- Left: CT. Right: PSMA PET, same axial level, 18F tracer
- slice 145 of 405
- PET matrix 200×200, 4.1 mm in-plane voxel size
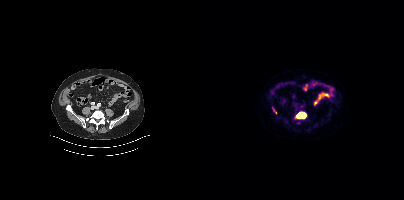
Findings: Coordinates are pixels of the whole 404×200 image, on the PET (right) panel. PSMA-avid tumor lesion bounding boxes (x1, y1, x2, y2): x1=296 y1=112 x2=306 y2=118 / x1=272 y1=107 x2=276 y2=113.